Technique: Paired axial CT (left) and PSMA PET (right), [18F]PSMA-1007 tracer. slice 196 of 299. PET matrix 256×256, 2.7 mm in-plane voxel size.
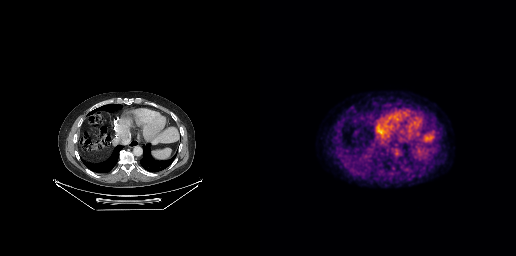
Findings: No PSMA-avid tumor lesions on this slice.